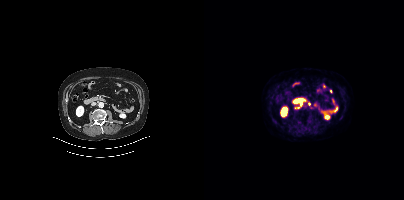
Coordinates are pixels of the whole 404×200 image, on the PET (right) panel. (showing 2 of 3 foci) PSMA-avid tumor lesion bounding box (x0,y0,x1,y1): [294,106,298,109]. Small PSMA-avid focus (2 to 4 PET voxels across) near (center x, center y): (309, 103). Left: CT. Right: PSMA PET, same axial level, [18F]PSMA-1007 tracer. Acquired on Siemens Biograph mCT Flow 20.